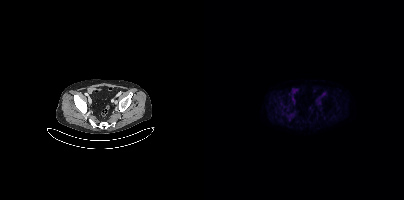
Two-panel axial: CT | PSMA PET, 18F tracer. PET matrix 200×200, 4.1 mm in-plane voxel size. This slice has no annotated PSMA-avid lesion.